Technique: Two-panel axial: CT | PSMA PET, 18F-PSMA tracer. acquired on Siemens Biograph mCT Flow 20. slice position z = -74 mm. PET matrix 200×200, 4.1 mm in-plane voxel size.
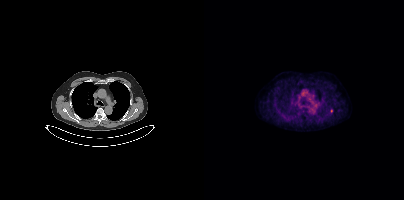
Findings: Coordinates are pixels of the whole 404×200 image, on the PET (right) panel. Small PSMA-avid focus (2 to 4 PET voxels across) near (center x, center y): (331, 110).